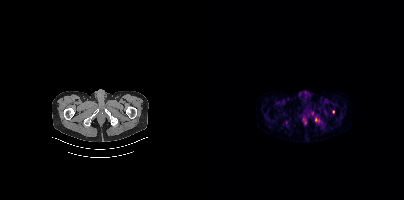
Coordinates are pixels of the whole 404×200 image, on the PET (right) panel. Small PSMA-avid foci (2 to 4 PET voxels across) near (center x, center y): (316, 119) / (333, 111).